modality: PSMA PET/CT | tracer: 18F | view: axial | PET matrix: 200×200
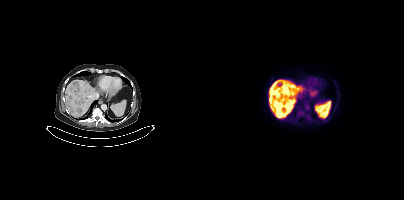
Coordinates are pixels of the whole 404×200 image, on the PET (right) panel. (showing 3 of 4 foci) PSMA-avid tumor lesion bounding boxes (x1, y1, x2, y2): x1=270 y1=89 x2=277 y2=96 | x1=277 y1=111 x2=281 y2=115 | x1=276 y1=82 x2=281 y2=87.